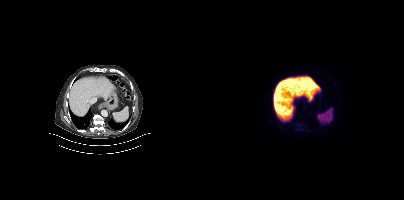
Findings: No tumor lesions annotated on this slice.
- Paired axial CT (left) and PSMA PET (right), 18F tracer
- PET matrix 200×200, 4.1 mm in-plane voxel size